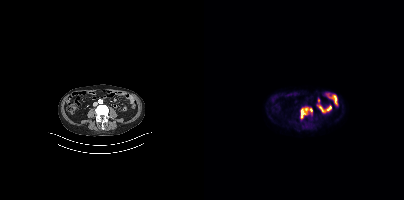
Paired axial CT (left) and PSMA PET (right), 18F-PSMA tracer. Slice position z = -1377 mm.
Coordinates are pixels of the whole 404×200 image, on the PET (right) panel. PSMA-avid tumor lesion bounding boxes:
| # | x0 | y0 | x1 | y1 |
|---|---|---|---|---|
| 1 | 300 | 106 | 312 | 118 |